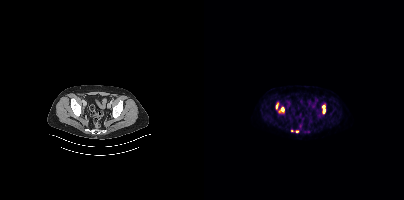
{"image_size":[404,200],"boxes_on":"pet_panel","coord_format":"x0,y0,x1,y1","lesion_bboxes":[[322,105,325,113],[279,107,284,112],[276,103,278,108]],"small_foci_centers":[[297,131],[291,130]],"modality":"PSMA PET/CT","view":"axial","tracer":"18F"}